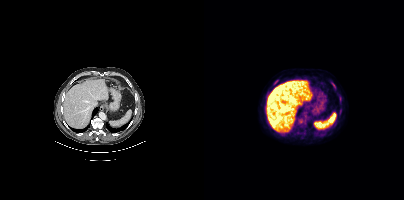
{"modality":"PSMA PET/CT","view":"axial","tracer":"18F","image_size":[404,200],"boxes_on":"pet_panel","coord_format":"x0,y0,x1,y1","partial":true,"lesion_bboxes":[[331,82,335,87]],"small_foci_centers":[[340,110]]}